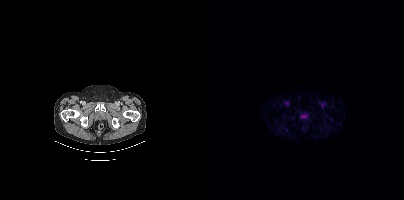
modality: PSMA PET/CT | tracer: [18F]PSMA-1007 | view: axial
This slice has no annotated PSMA-avid lesion.